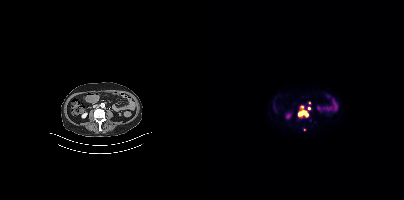
Coordinates are pixels of the whole 404×200 image, on the PET (right) panel. (showing 3 of 4 foci) PSMA-avid tumor lesion bounding box (x1, y1, x2, y2): x1=298 y1=110 x2=308 y2=116. Small PSMA-avid foci (2 to 4 PET voxels across) near (center x, center y): (309, 108) | (302, 107).